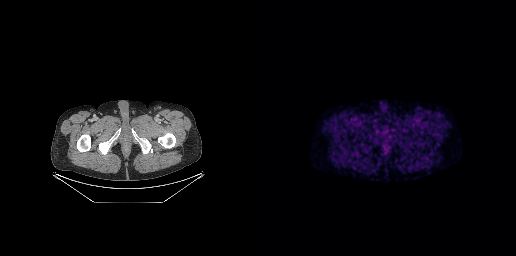
modality: PSMA PET/CT | tracer: 18F-PSMA | view: axial
Negative for PSMA-avid disease on this slice.